modality: PSMA PET/CT | tracer: 18F | view: axial | PET matrix: 256×256
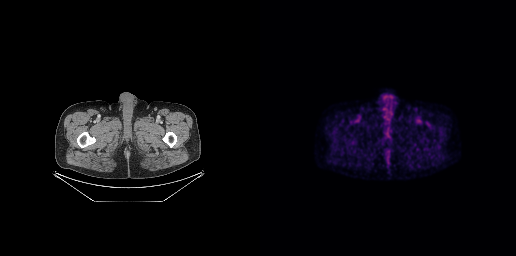
No PSMA-avid tumor lesions on this slice.